Two-panel axial: CT | PSMA PET, [68Ga]Ga-PSMA-11 tracer. Acquired on GE Discovery 690. Slice position z = -380 mm.
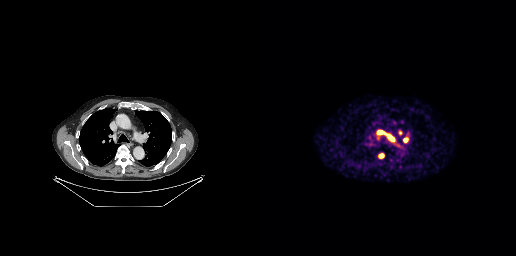
Coordinates are pixels of the whole 516×256 image, on the PET (right) panel. PSMA-avid tumor lesion bounding boxes:
| # | x0 | y0 | x1 | y1 |
|---|---|---|---|---|
| 1 | 377 | 130 | 394 | 141 |
| 2 | 403 | 137 | 407 | 142 |
| 3 | 379 | 154 | 383 | 157 |
Small PSMA-avid focus (2 to 4 PET voxels across) near (center x, center y): (400, 132).